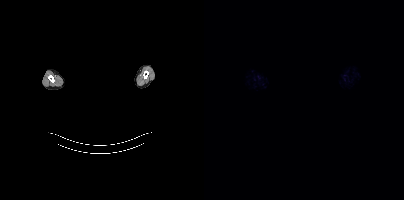
This slice has no annotated PSMA-avid lesion.
Face de-identified by blanking a block of the head.